modality: PSMA PET/CT | tracer: [18F]PSMA-1007 | view: axial
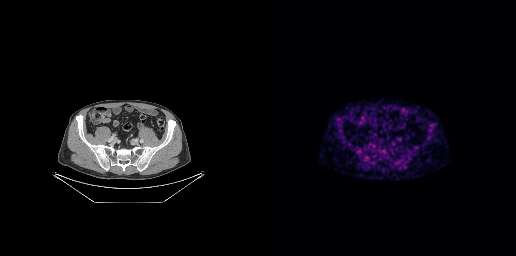
This slice has no annotated PSMA-avid lesion.